modality: PSMA PET/CT | tracer: 68Ga-PSMA | view: axial | PET matrix: 168×168
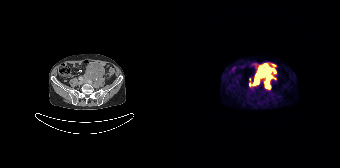
Coordinates are pixels of the whole 340×168 image, on the PET (right) panel. (showing 5 of 7 foci) PSMA-avid tumor lesion bounding boxes (x1, y1, x2, y2): x1=258 y1=68 x2=275 y2=80 | x1=254 y1=74 x2=258 y2=84 | x1=259 y1=64 x2=267 y2=69 | x1=266 y1=82 x2=270 y2=88 | x1=249 y1=78 x2=250 y2=82.